An anonymization step blacked out a rectangle over the head in this scan.
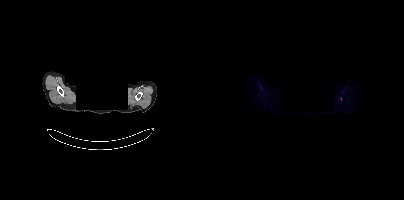
Only PSMA-avid lesion pieces thinner than 2 PET voxels on this slice (not listed).